Left: CT. Right: PSMA PET, same axial level, 18F tracer. PET matrix 200×200, 4.1 mm in-plane voxel size.
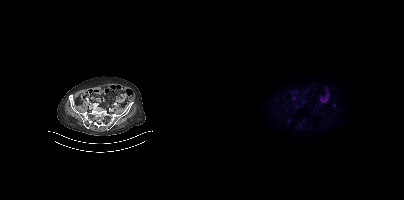
Coordinates are pixels of the whole 404×200 image, on the PET (right) panel. PSMA-avid tumor lesion bounding box (x0, y0)-(x1, y1): (288, 119)-(290, 123). Small PSMA-avid focus (2 to 4 PET voxels across) near (center x, center y): (334, 105).